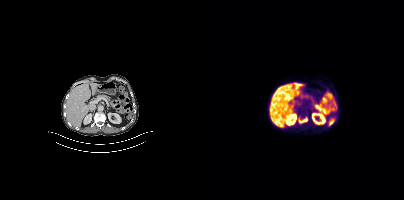
Coordinates are pixels of the whole 404×200 image, on the PET (right) panel. PSMA-avid tumor lesion bounding box (x0, y0)-(x1, y1): (299, 117)-(307, 122).